An anonymization step blacked out a rectangle over the head in this scan.
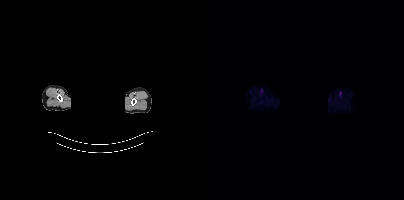
No PSMA-avid tumor lesions on this slice.